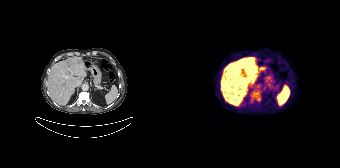
Findings: Coordinates are pixels of the whole 340×168 image, on the PET (right) panel. PSMA-avid tumor lesion bounding boxes (x0,y0,x1,y1): [236,58,256,73] [234,77,246,104] [227,63,234,68] [256,95,260,100].
- Two-panel axial: CT | PSMA PET, [68Ga]Ga-PSMA-11 tracer
- acquired on Siemens Biograph 64-4R TruePoint
- slice position z = -401 mm
- PET matrix 168×168, 4.1 mm in-plane voxel size